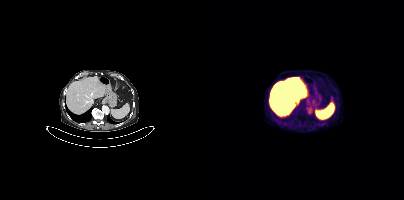
No PSMA-avid tumor lesions on this slice.